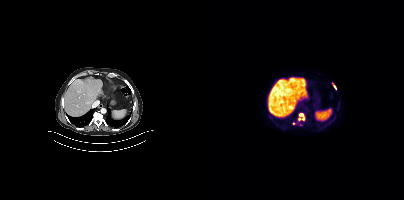
Paired axial CT (left) and PSMA PET (right), 18F tracer. PET matrix 200×200, 4.1 mm in-plane voxel size.
Coordinates are pixels of the whole 404×200 image, on the PET (right) panel. PSMA-avid tumor lesion bounding boxes:
| # | x0 | y0 | x1 | y1 |
|---|---|---|---|---|
| 1 | 298 | 113 | 305 | 120 |
| 2 | 332 | 83 | 336 | 89 |
Small PSMA-avid focus (2 to 4 PET voxels across) near (center x, center y): (293, 123).